- Two-panel axial: CT | PSMA PET, 18F tracer
- slice position z = -1375 mm
- PET matrix 200×200, 4.1 mm in-plane voxel size
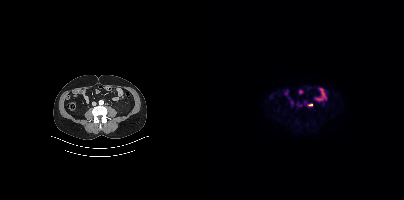
Findings: Coordinates are pixels of the whole 404×200 image, on the PET (right) panel. (showing 1 of 2 foci) PSMA-avid tumor lesion bounding box (x0, y0)-(x1, y1): (308, 104)-(312, 106).